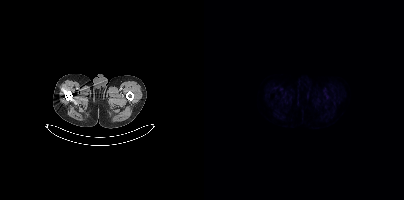
No tumor lesions annotated on this slice. Paired axial CT (left) and PSMA PET (right), 18F-PSMA tracer. Acquired on Siemens Biograph mCT Flow 20. Slice position z = -324 mm. PET matrix 200×200, 4.1 mm in-plane voxel size.